Two-panel axial: CT | PSMA PET, 18F-PSMA tracer. Acquired on Siemens Biograph mCT Flow 20. Slice 72 of 401.
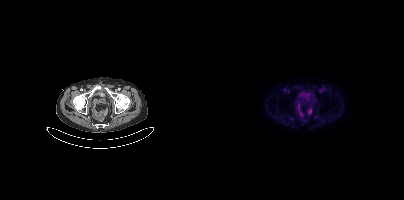
No PSMA-avid tumor lesions on this slice.